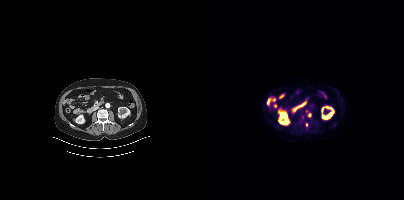
- Paired axial CT (left) and PSMA PET (right), [18F]PSMA-1007 tracer
- PET matrix 200×200, 4.1 mm in-plane voxel size
Findings: Coordinates are pixels of the whole 404×200 image, on the PET (right) panel. (showing 3 of 4 foci) Small PSMA-avid foci (2 to 4 PET voxels across) near (center x, center y): (306, 124); (309, 115); (306, 111).